modality: PSMA PET/CT | tracer: 18F-PSMA | view: axial
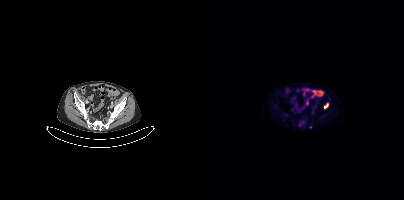
Coordinates are pixels of the whole 404×200 image, on the PET (right) panel. PSMA-avid tumor lesion bounding boxes (x0, y0)-(x1, y1): (324, 103)-(328, 108) | (299, 122)-(303, 125).